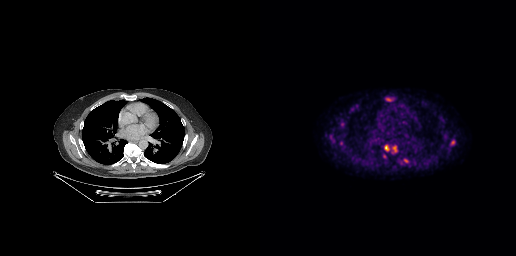
Coordinates are pixels of the whole 516×256 image, on the PET (right) panel. PSMA-avid tumor lesion bounding boxes (x0, y0)-(x1, y1): (451, 140)-(454, 144) / (385, 146)-(388, 150). Small PSMA-avid foci (2 to 4 PET voxels across) near (center x, center y): (394, 147) / (406, 160) / (388, 99).
modality: PSMA PET/CT | tracer: 18F-PSMA | view: axial